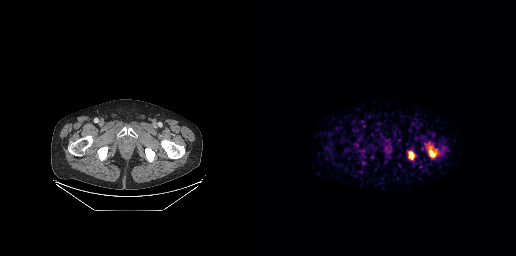
{"modality":"PSMA PET/CT","view":"axial","tracer":"68Ga","image_size":[516,256],"boxes_on":"pet_panel","coord_format":"x0,y0,x1,y1","lesion_bboxes":[[429,147,436,157],[409,151,413,158]]}